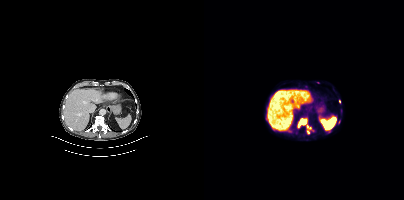
modality: PSMA PET/CT | tracer: 18F | view: axial | PET matrix: 200×200
Coordinates are pixels of the whole 404×200 image, on the PET (right) panel. (showing 4 of 5 foci) PSMA-avid tumor lesion bounding boxes (x1, y1, x2, y2): x1=298 y1=118 x2=306 y2=127; x1=307 y1=125 x2=311 y2=133. Small PSMA-avid foci (2 to 4 PET voxels across) near (center x, center y): (318, 82); (339, 101).